Technique: Paired axial CT (left) and PSMA PET (right), 18F-PSMA tracer. acquired on Siemens Biograph mCT Flow 20. PET matrix 200×200, 4.1 mm in-plane voxel size.
Note: Any black rectangle over the head is a privacy mask, not anatomy.
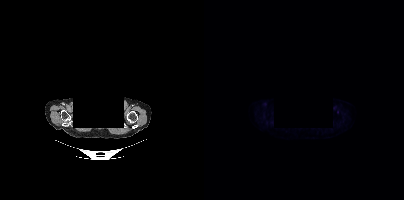
Findings: This slice has no annotated PSMA-avid lesion.